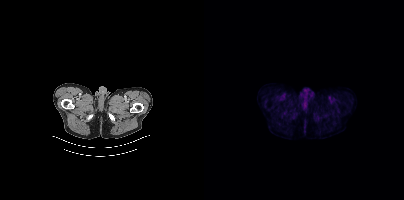
Technique: Left: CT. Right: PSMA PET, same axial level, 18F tracer. acquired on Siemens Biograph mCT Flow 20.
Findings: No PSMA-avid tumor lesions on this slice.